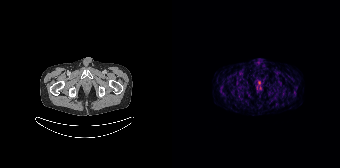
This slice has no annotated PSMA-avid lesion.
modality: PSMA PET/CT | tracer: [68Ga]Ga-PSMA-11 | view: axial | PET matrix: 168×168